Two-panel axial: CT | PSMA PET, [68Ga]Ga-PSMA-11 tracer.
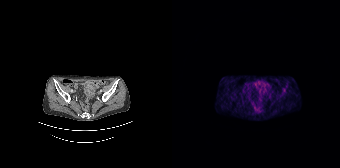
Coordinates are pixels of the whole 340×168 image, on the PET (right) panel. Small PSMA-avid focus (2 to 4 PET voxels across) near (center x, center y): (284, 89).